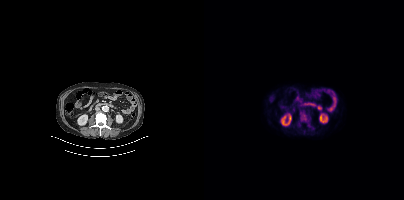
{"modality":"PSMA PET/CT","view":"axial","tracer":"18F-PSMA","image_size":[404,200],"boxes_on":"pet_panel","coord_format":"x0,y0,x1,y1","lesion_bboxes":[[300,111,308,122]],"small_foci_centers":[[309,125],[304,131]]}